Left: CT. Right: PSMA PET, same axial level, [18F]PSMA-1007 tracer. Slice position z = -498 mm.
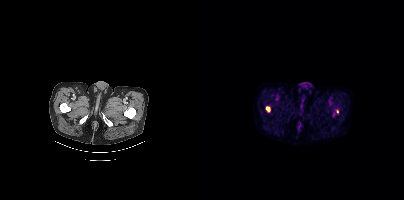
Coordinates are pixels of the whole 404×200 image, on the PET (right) panel. PSMA-avid tumor lesion bounding boxes:
| # | x0 | y0 | x1 | y1 |
|---|---|---|---|---|
| 1 | 266 | 107 | 269 | 111 |
Small PSMA-avid focus (2 to 4 PET voxels across) near (center x, center y): (337, 111).